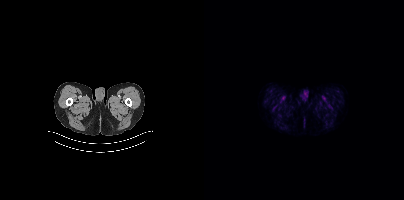
{"modality":"PSMA PET/CT","view":"axial","tracer":"18F-PSMA","image_size":[404,200],"boxes_on":"pet_panel","coord_format":"x0,y0,x1,y1","psma_avid_lesions":false}